Left: CT. Right: PSMA PET, same axial level, 18F-PSMA tracer. Acquired on Siemens Biograph mCT Flow 20. PET matrix 200×200, 4.1 mm in-plane voxel size.
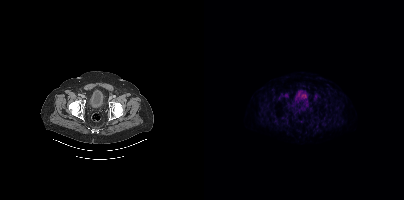
This slice has no annotated PSMA-avid lesion.